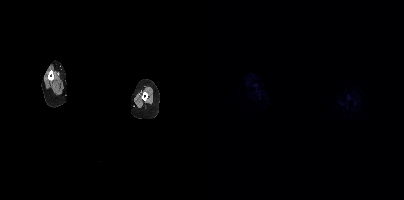
de-identification: face masked with black rectangle | modality: PSMA PET/CT | tracer: 68Ga | view: axial | PET matrix: 200×200
This slice has no annotated PSMA-avid lesion.